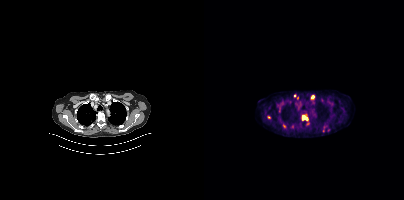
{"image_size":[404,200],"boxes_on":"pet_panel","coord_format":"x0,y0,x1,y1","partial":true,"lesion_bboxes":[[302,115,308,120]],"small_foci_centers":[[312,96],[294,95],[323,130],[284,125]],"modality":"PSMA PET/CT","view":"axial","tracer":"[18F]PSMA-1007"}